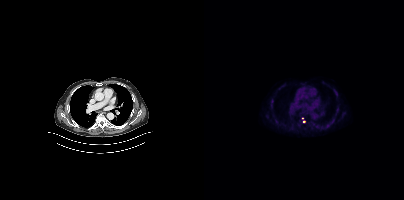
{"modality":"PSMA PET/CT","view":"axial","tracer":"18F","image_size":[404,200],"boxes_on":"pet_panel","coord_format":"x0,y0,x1,y1","lesion_bboxes":[],"small_foci_centers":[[303,121]]}